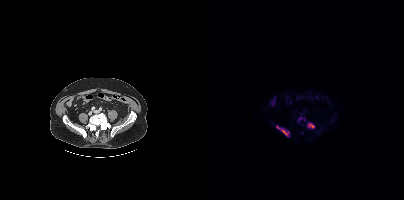
modality: PSMA PET/CT | tracer: [18F]PSMA-1007 | view: axial | PET matrix: 200×200
Coordinates are pixels of the whole 404×200 image, on the PET (right) panel. PSMA-avid tumor lesion bounding boxes (x1, y1, x2, y2): x1=276 y1=126 x2=288 y2=135 | x1=308 y1=123 x2=314 y2=127. Small PSMA-avid foci (2 to 4 PET voxels across) near (center x, center y): (272, 123) | (302, 132).